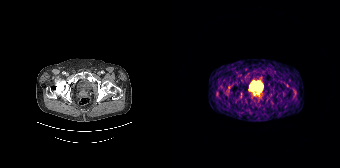
{"modality":"PSMA PET/CT","view":"axial","tracer":"68Ga","image_size":[340,168],"boxes_on":"pet_panel","coord_format":"x0,y0,x1,y1","partial":true,"lesion_bboxes":[]}